- Left: CT. Right: PSMA PET, same axial level, 18F-PSMA tracer
- acquired on Siemens Biograph mCT Flow 20
- slice position z = -1698 mm
- PET matrix 200×200, 4.1 mm in-plane voxel size
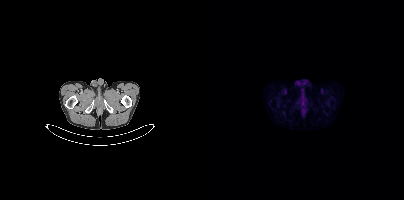
Findings: Negative for PSMA-avid disease on this slice.